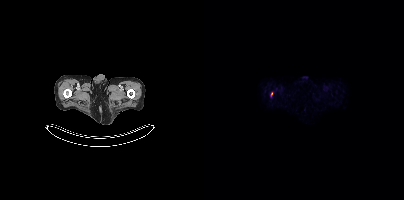
modality: PSMA PET/CT | tracer: 18F-PSMA | view: axial
Coordinates are pixels of the whole 404×200 image, on the PET (right) panel. Small PSMA-avid focus (2 to 4 PET voxels across) near (center x, center y): (271, 92).